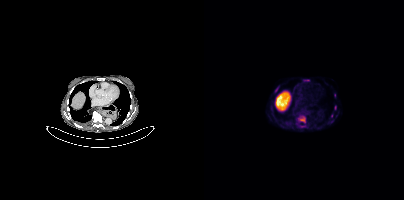
Coordinates are pixels of the whole 404×200 image, on the PET (right) panel. (showing 3 of 6 foci) PSMA-avid tumor lesion bounding box (x0, y0)-(x1, y1): (298, 116)-(305, 122). Small PSMA-avid foci (2 to 4 PET voxels across) near (center x, center y): (302, 126) / (331, 115). Two-panel axial: CT | PSMA PET, [18F]PSMA-1007 tracer.